Technique: Left: CT. Right: PSMA PET, same axial level, [18F]PSMA-1007 tracer.
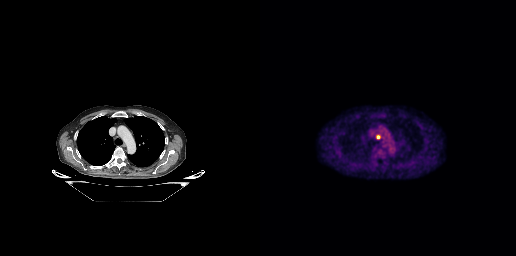
Findings: Coordinates are pixels of the whole 516×256 image, on the PET (right) panel. PSMA-avid tumor lesion bounding box (x0,y0,x1,y1): [376,135,380,138].